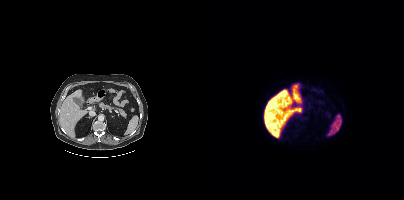
This slice has no annotated PSMA-avid lesion.